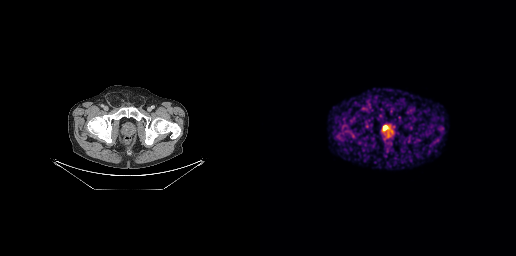
Findings: Coordinates are pixels of the whole 516×256 image, on the PET (right) panel. PSMA-avid tumor lesion bounding box (x0, y0)-(x1, y1): (383, 125)-(387, 129).
Technique: Left: CT. Right: PSMA PET, same axial level, 68Ga-PSMA tracer. acquired on GE Discovery 690. PET matrix 256×256, 2.7 mm in-plane voxel size.